Left: CT. Right: PSMA PET, same axial level, 68Ga tracer. Slice 160 of 263. PET matrix 256×256, 2.7 mm in-plane voxel size.
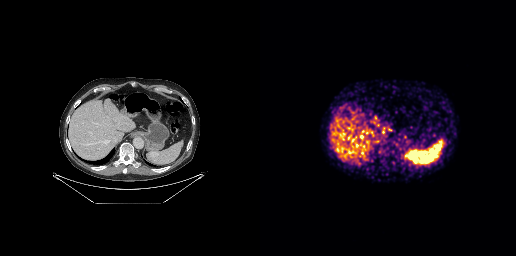
Coordinates are pixels of the whole 516×256 image, on the PET (right) panel. PSMA-avid tumor lesion bounding boxes:
| # | x0 | y0 | x1 | y1 |
|---|---|---|---|---|
| 1 | 408 | 150 | 416 | 158 |